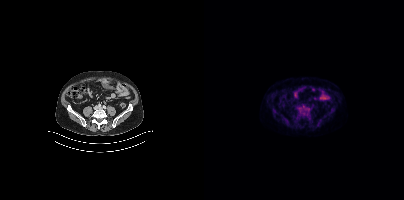
Coordinates are pixels of the whole 404×200 image, on the PET (right) panel. Small PSMA-avid focus (2 to 4 PET voxels across) near (center x, center y): (298, 109).